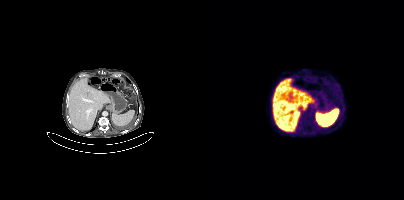
{"modality":"PSMA PET/CT","view":"axial","tracer":"18F","image_size":[404,200],"boxes_on":"pet_panel","coord_format":"x0,y0,x1,y1","psma_avid_lesions":false}